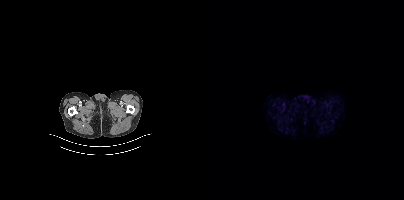
Findings: Negative for PSMA-avid disease on this slice.
Technique: Paired axial CT (left) and PSMA PET (right), 18F-PSMA tracer.